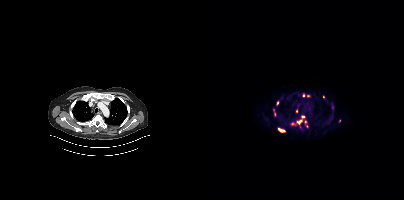
modality: PSMA PET/CT | tracer: 18F-PSMA | view: axial
Coordinates are pixels of the whole 404×200 image, on the PET (right) panel. (showing 11 of 13 foci) PSMA-avid tumor lesion bounding boxes (x0,y0,x1,y1): [297,115,304,124] [278,128,285,132] [332,103,333,110]. Small PSMA-avid foci (2 to 4 PET voxels across) near (center x, center y): (324, 96) (303, 95) (277, 102) (296, 111) (308, 95) (305, 122) (292, 123) (339, 120).